modality: PSMA PET/CT | tracer: 68Ga-PSMA | view: axial | PET matrix: 168×168
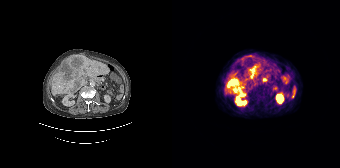
Coordinates are pixels of the whole 340×168 image, on the PET (right) panel. (showing 3 of 4 foci) PSMA-avid tumor lesion bounding boxes (x1, y1, x2, y2): x1=225 y1=78 x2=243 y2=94 | x1=248 y1=67 x2=258 y2=79 | x1=262 y1=78 x2=267 y2=81.